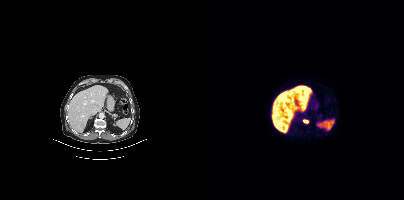
Left: CT. Right: PSMA PET, same axial level, [18F]PSMA-1007 tracer. Coordinates are pixels of the whole 404×200 image, on the PET (right) panel. Small PSMA-avid focus (2 to 4 PET voxels across) near (center x, center y): (305, 121).